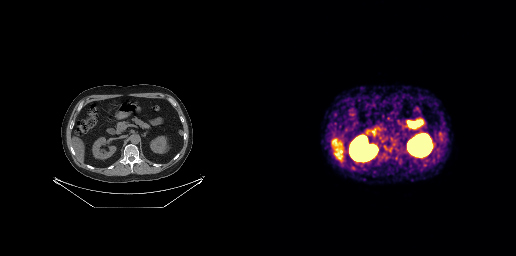
No tumor lesions annotated on this slice.